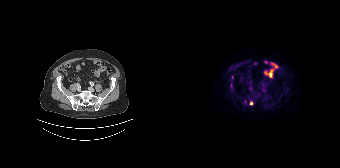
Coordinates are pixels of the whole 340×168 image, on the PET (right) panel. (showing 3 of 4 foci) PSMA-avid tumor lesion bounding box (x1, y1, x2, y2): x1=250 y1=101 x2=253 y2=105. Small PSMA-avid foci (2 to 4 PET voxels across) near (center x, center y): (232, 77) / (231, 84).